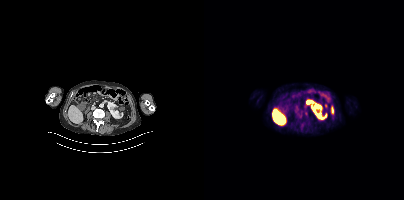
{"modality":"PSMA PET/CT","view":"axial","tracer":"18F","image_size":[404,200],"boxes_on":"pet_panel","coord_format":"x0,y0,x1,y1","lesion_bboxes":[[331,106,333,113]]}